- Left: CT. Right: PSMA PET, same axial level, 18F tracer
- slice 140 of 407
- PET matrix 200×200, 4.1 mm in-plane voxel size
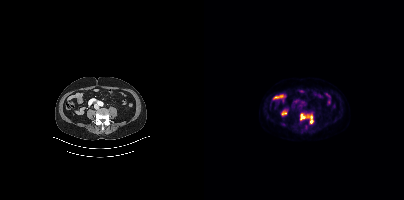
Findings: Coordinates are pixels of the whole 404×200 image, on the PET (right) panel. PSMA-avid tumor lesion bounding box (x0,y0,x1,y1): [300,114,313,123].